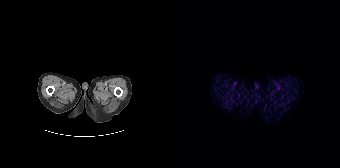
Technique: Two-panel axial: CT | PSMA PET, [68Ga]Ga-PSMA-11 tracer. slice 37 of 195. PET matrix 168×168, 4.1 mm in-plane voxel size.
Findings: This slice has no annotated PSMA-avid lesion.